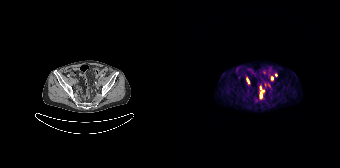
{"modality":"PSMA PET/CT","view":"axial","tracer":"68Ga-PSMA","image_size":[340,168],"boxes_on":"pet_panel","coord_format":"x0,y0,x1,y1","partial":true,"lesion_bboxes":[[247,78,249,83],[260,93,261,97]],"small_foci_centers":[[272,78],[260,87],[265,84]]}